Left: CT. Right: PSMA PET, same axial level, 18F tracer. Acquired on GE Discovery 690. Slice 225 of 263. PET matrix 256×256, 2.7 mm in-plane voxel size.
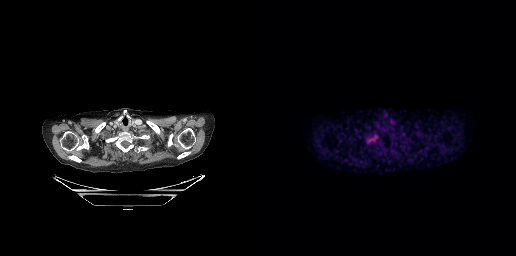
Coordinates are pixels of the whole 516×256 image, on the PET (right) panel. PSMA-avid tumor lesion bounding boxes:
| # | x0 | y0 | x1 | y1 |
|---|---|---|---|---|
| 1 | 367 | 134 | 378 | 143 |